- a rectangular block over the head has been blanked out for de-identification
- Two-panel axial: CT | PSMA PET, 18F tracer
- PET matrix 200×200, 4.1 mm in-plane voxel size
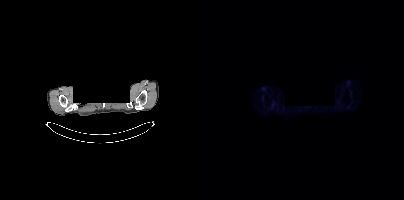
Findings: No tumor lesions annotated on this slice.